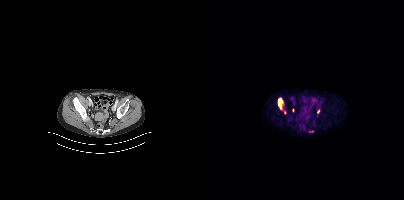
modality: PSMA PET/CT | tracer: 18F-PSMA | view: axial
Coordinates are pixels of the whole 404×200 image, on the PET (right) panel. (showing 4 of 5 foci) PSMA-avid tumor lesion bounding boxes (x0, y0)-(x1, y1): (278, 98)-(283, 109) / (309, 130)-(313, 132) / (317, 109)-(319, 113). Small PSMA-avid focus (2 to 4 PET voxels across) near (center x, center y): (284, 112).